- Two-panel axial: CT | PSMA PET, 18F tracer
- acquired on GE Discovery 690
- slice 66 of 263
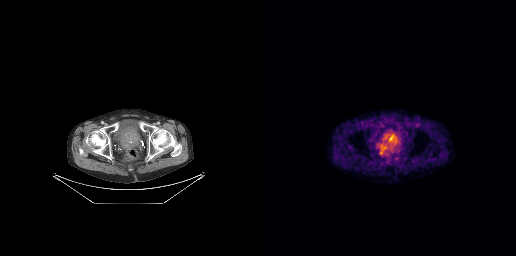
Findings: Coordinates are pixels of the whole 516×256 image, on the PET (right) panel. Small PSMA-avid foci (2 to 4 PET voxels across) near (center x, center y): (380, 152); (393, 138).